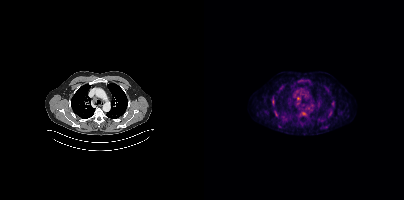
{"modality":"PSMA PET/CT","view":"axial","tracer":"[18F]PSMA-1007","image_size":[404,200],"boxes_on":"pet_panel","coord_format":"x0,y0,x1,y1","lesion_bboxes":[[301,112,305,115],[272,97,274,101]],"small_foci_centers":[[298,98],[275,112]]}